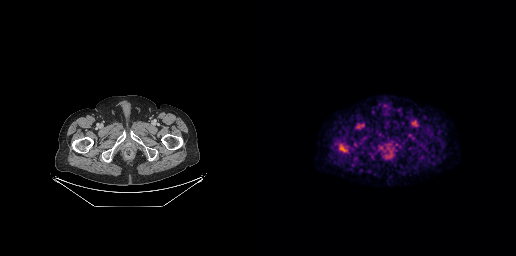
Findings: Coordinates are pixels of the whole 516×256 image, on the PET (right) panel. PSMA-avid tumor lesion bounding box (x0, y0)-(x1, y1): (339, 144)-(347, 152).
Technique: Paired axial CT (left) and PSMA PET (right), 18F-PSMA tracer. slice 41 of 263. PET matrix 256×256, 2.7 mm in-plane voxel size.